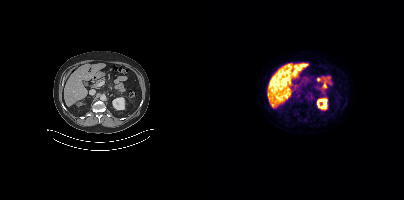
{"modality":"PSMA PET/CT","view":"axial","tracer":"18F-PSMA","image_size":[404,200],"boxes_on":"pet_panel","coord_format":"x0,y0,x1,y1","lesion_bboxes":[[309,94,314,99]],"small_foci_centers":[[300,100]]}